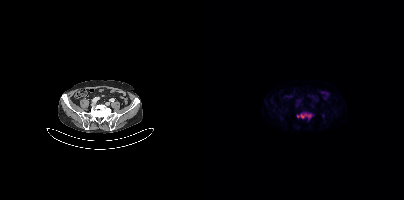
Left: CT. Right: PSMA PET, same axial level, 18F-PSMA tracer. PET matrix 200×200, 4.1 mm in-plane voxel size.
Coordinates are pixels of the whole 404×200 image, on the PET (right) panel. PSMA-avid tumor lesion bounding boxes:
| # | x0 | y0 | x1 | y1 |
|---|---|---|---|---|
| 1 | 297 | 112 | 311 | 119 |